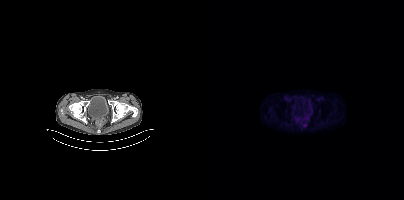
{"modality":"PSMA PET/CT","view":"axial","tracer":"18F-PSMA","image_size":[404,200],"boxes_on":"pet_panel","coord_format":"x0,y0,x1,y1","lesion_bboxes":[],"small_foci_centers":[[297,118],[304,125]]}